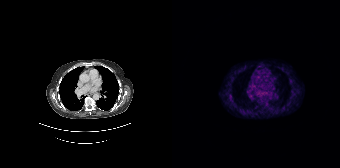
modality: PSMA PET/CT | tracer: 68Ga-PSMA | view: axial
Only PSMA-avid lesion pieces thinner than 2 PET voxels on this slice (not listed).